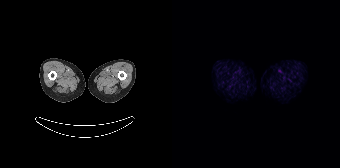
Findings: Negative for PSMA-avid disease on this slice.
Technique: Left: CT. Right: PSMA PET, same axial level, 68Ga tracer. PET matrix 168×168, 4.1 mm in-plane voxel size.